Left: CT. Right: PSMA PET, same axial level, 18F-PSMA tracer. Acquired on Siemens Biograph mCT Flow 20. Slice 136 of 403.
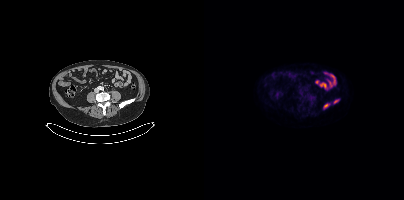
Coordinates are pixels of the whole 404×200 image, on the PET (right) panel. PSMA-avid tumor lesion bounding boxes:
| # | x0 | y0 | x1 | y1 |
|---|---|---|---|---|
| 1 | 323 | 103 | 329 | 108 |
| 2 | 334 | 99 | 338 | 103 |